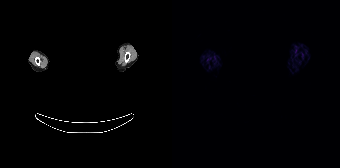
Facial anatomy redacted by setting a rectangular region of the head to black.
Negative for PSMA-avid disease on this slice.